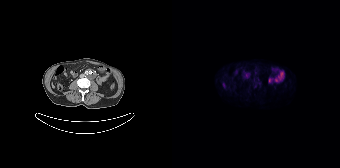
{"modality":"PSMA PET/CT","view":"axial","tracer":"18F-PSMA","image_size":[340,168],"boxes_on":"pet_panel","coord_format":"x0,y0,x1,y1","psma_avid_lesions":false}